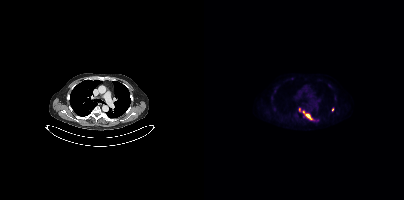
{"modality":"PSMA PET/CT","view":"axial","tracer":"18F-PSMA","image_size":[404,200],"boxes_on":"pet_panel","coord_format":"x0,y0,x1,y1","lesion_bboxes":[[298,108,318,121]],"small_foci_centers":[[332,109]]}